modality: PSMA PET/CT | tracer: [68Ga]Ga-PSMA-11 | view: axial
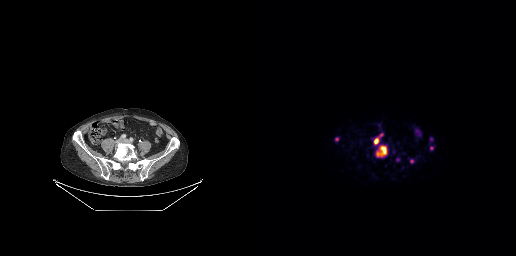
Coordinates are pixels of the whole 516×256 image, on the PET (right) panel. (showing 4 of 5 foci) PSMA-avid tumor lesion bounding boxes (x0,y0,x1,y1): [376,146,386,156] [374,139,378,144] [430,146,433,150]. Small PSMA-avid focus (2 to 4 PET voxels across) near (center x, center y): (336, 139).